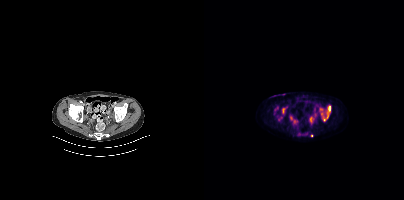
Coordinates are pixels of the whole 404×200 image, on the PET (right) panel. (showing 6 of 8 foci) PSMA-avid tumor lesion bounding boxes (x0,y0,x1,y1): [327,106,330,118], [282,107,287,114]. Small PSMA-avid foci (2 to 4 PET voxels across) near (center x, center y): (324, 119), (277, 107), (281, 117), (278, 119).